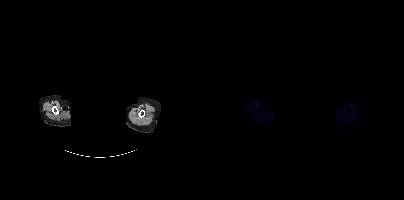
{"modality":"PSMA PET/CT","view":"axial","tracer":"18F-PSMA","image_size":[404,200],"boxes_on":"pet_panel","coord_format":"x0,y0,x1,y1","psma_avid_lesions":false,"deidentification":"head region blanked (face removed)"}